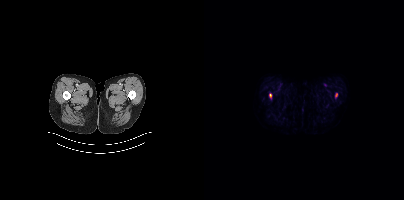
Coordinates are pixels of the whole 404×200 image, on the PET (right) panel. Small PSMA-avid foci (2 to 4 PET voxels across) near (center x, center y): (270, 95); (336, 94).